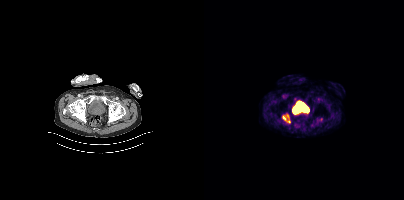
- Paired axial CT (left) and PSMA PET (right), 18F tracer
- acquired on Siemens Biograph mCT Flow 20
- PET matrix 200×200, 4.1 mm in-plane voxel size
Findings: Coordinates are pixels of the whole 404×200 image, on the PET (right) panel. PSMA-avid tumor lesion bounding box (x1, y1, x2, y2): x1=282 y1=114 x2=290 y2=122.